Paired axial CT (left) and PSMA PET (right), 18F tracer.
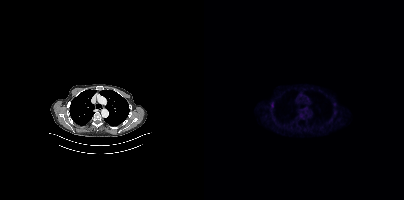
This slice has no annotated PSMA-avid lesion.